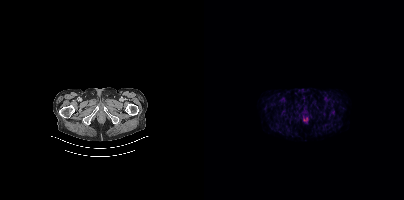
modality: PSMA PET/CT | tracer: 18F-PSMA | view: axial | PET matrix: 200×200
Negative for PSMA-avid disease on this slice.